modality: PSMA PET/CT | tracer: 18F-PSMA | view: axial | PET matrix: 200×200
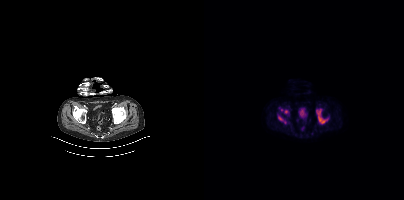
Coordinates are pixels of the whole 404×200 image, on the PET (right) panel. (showing 3 of 4 foci) PSMA-avid tumor lesion bounding boxes (x0, y0)-(x1, y1): (316, 108)-(328, 123); (278, 115)-(286, 123); (281, 109)-(288, 113).